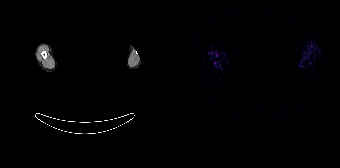
No tumor lesions annotated on this slice. Any black rectangle over the head is a privacy mask, not anatomy. Left: CT. Right: PSMA PET, same axial level, 68Ga-PSMA tracer.